modality: PSMA PET/CT | tracer: 68Ga-PSMA | view: axial
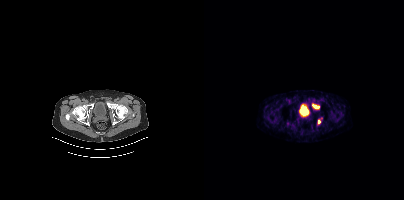
Coordinates are pixels of the whole 404×200 image, on the PET (right) panel. PSMA-avid tumor lesion bounding boxes (x1, y1, x2, y2): x1=312 y1=104 x2=319 y2=108 / x1=318 y1=119 x2=320 y2=124. Small PSMA-avid focus (2 to 4 PET voxels across) near (center x, center y): (287, 123).